Paired axial CT (left) and PSMA PET (right), [18F]PSMA-1007 tracer. Slice 226 of 263.
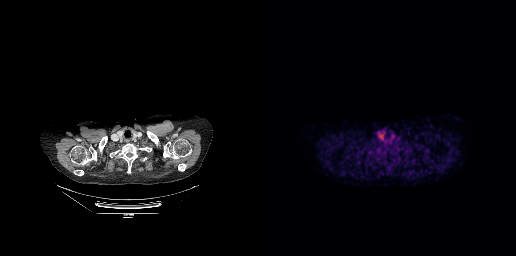
No PSMA-avid tumor lesions on this slice.